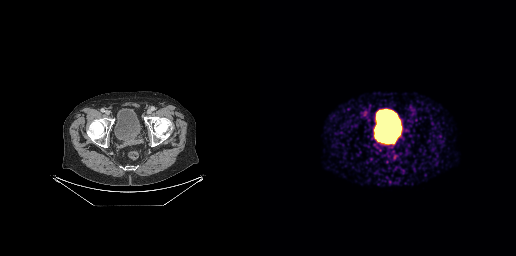
{"image_size":[516,256],"boxes_on":"pet_panel","coord_format":"x0,y0,x1,y1","lesion_bboxes":[[384,132,395,143],[377,135,382,140]],"modality":"PSMA PET/CT","view":"axial","tracer":"68Ga"}